Paired axial CT (left) and PSMA PET (right), [18F]PSMA-1007 tracer. Slice 270 of 454.
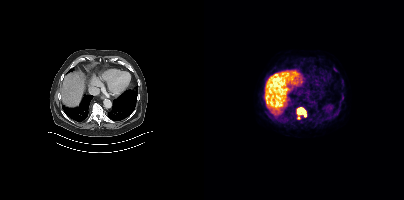
Coordinates are pixels of the whole 404×200 image, on the PET (right) panel. PSMA-avid tumor lesion bounding boxes (partial; 2 more foci not listed):
| # | x0 | y0 | x1 | y1 |
|---|---|---|---|---|
| 1 | 297 | 108 | 305 | 114 |
| 2 | 332 | 114 | 336 | 118 |
| 3 | 341 | 80 | 344 | 85 |
| 4 | 340 | 98 | 343 | 102 |
Small PSMA-avid focus (2 to 4 PET voxels across) near (center x, center y): (334, 69).